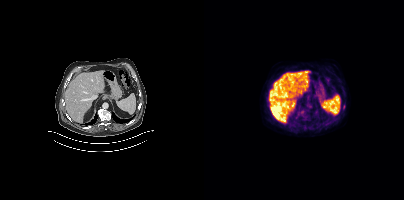
Coordinates are pixels of the whole 404×200 image, on the PET (right) panel. Small PSMA-avid foci (2 to 4 PET voxels across) near (center x, center y): (343, 106) / (269, 89). Left: CT. Right: PSMA PET, same axial level, 18F tracer. Acquired on Siemens Biograph mCT Flow 20. PET matrix 200×200, 4.1 mm in-plane voxel size.